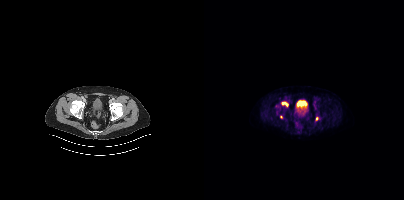
Paired axial CT (left) and PSMA PET (right), 18F-PSMA tracer. Acquired on Siemens Biograph mCT Flow 20. Slice 75 of 444.
Coordinates are pixels of the whole 404×200 image, on the PET (right) panel. PSMA-avid tumor lesion bounding boxes (partial; 1 more focus not listed):
| # | x0 | y0 | x1 | y1 |
|---|---|---|---|---|
| 1 | 282 | 102 | 287 | 105 |
Small PSMA-avid focus (2 to 4 PET voxels across) near (center x, center y): (316, 118).